Paired axial CT (left) and PSMA PET (right), 18F-PSMA tracer. PET matrix 200×200, 4.1 mm in-plane voxel size.
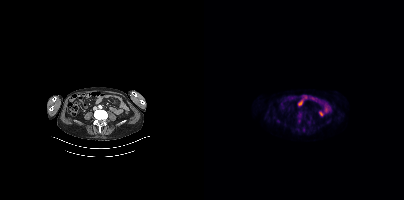
Coordinates are pixels of the whole 404×200 image, on the PET (right) panel. PSMA-avid tumor lesion bounding box (x0,y0,x1,y1): [298,113,301,117]. Small PSMA-avid focus (2 to 4 PET voxels across) near (center x, center y): (299, 120).